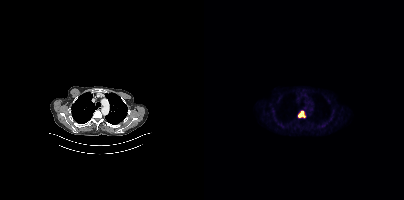
Paired axial CT (left) and PSMA PET (right), 18F tracer. PET matrix 200×200, 4.1 mm in-plane voxel size. Coordinates are pixels of the whole 404×200 image, on the PET (right) panel. PSMA-avid tumor lesion bounding box (x0,y0,x1,y1): [298,110,305,117].